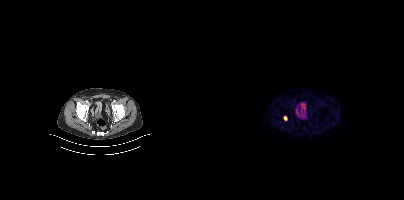
{"modality":"PSMA PET/CT","view":"axial","tracer":"18F","image_size":[404,200],"boxes_on":"pet_panel","coord_format":"x0,y0,x1,y1","lesion_bboxes":[[283,116,287,120]]}